Technique: Two-panel axial: CT | PSMA PET, [68Ga]Ga-PSMA-11 tracer. slice position z = -558 mm.
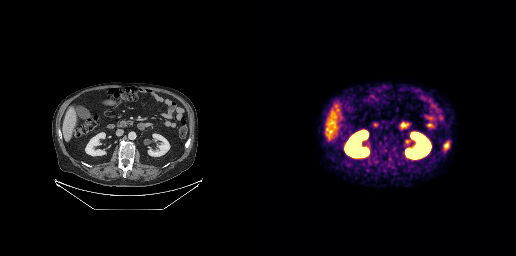
Findings: No tumor lesions annotated on this slice.